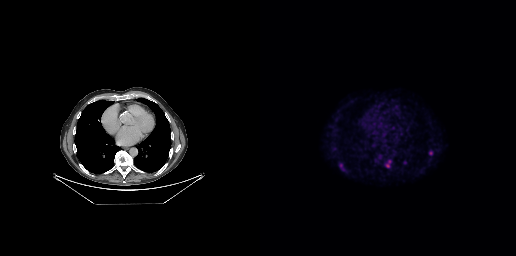
Left: CT. Right: PSMA PET, same axial level, [18F]PSMA-1007 tracer. Coordinates are pixels of the whole 516×256 image, on the PET (right) panel. (showing 1 of 3 foci) Small PSMA-avid focus (2 to 4 PET voxels across) near (center x, center y): (387, 166).